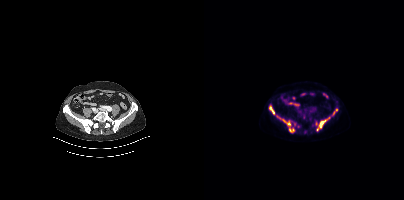
Coordinates are pixels of the whole 404×200 image, on the PET (right) panel. (showing 6 of 9 foci) PSMA-avid tumor lesion bounding boxes (x1, y1, x2, y2): x1=282 y1=119 x2=296 y2=132; x1=316 y1=120 x2=326 y2=131; x1=333 y1=109 x2=337 y2=114. Small PSMA-avid foci (2 to 4 PET voxels across) near (center x, center y): (270, 107); (273, 113); (329, 117).
modality: PSMA PET/CT | tracer: 18F | view: axial